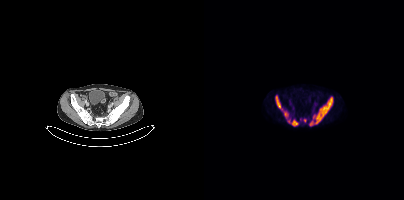
{"modality":"PSMA PET/CT","view":"axial","tracer":"[18F]PSMA-1007","image_size":[404,200],"boxes_on":"pet_panel","coord_format":"x0,y0,x1,y1","lesion_bboxes":[[309,97,333,125],[275,95,288,118],[291,120,298,125]],"small_foci_centers":[[288,120],[305,120]]}